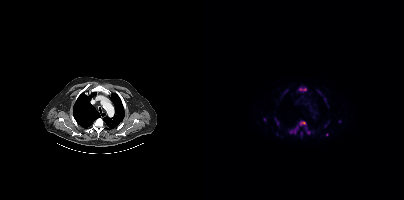
{"modality":"PSMA PET/CT","view":"axial","tracer":"[18F]PSMA-1007","image_size":[404,200],"boxes_on":"pet_panel","coord_format":"x0,y0,x1,y1","partial":true,"lesion_bboxes":[[289,120,310,134],[298,87,306,91],[275,118,279,125],[300,131,302,137]],"small_foci_centers":[[264,119],[327,134],[339,121],[325,125]]}